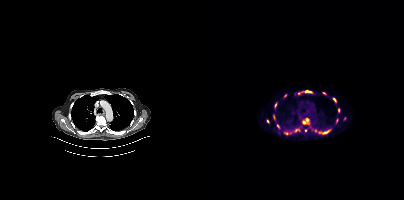
{"modality":"PSMA PET/CT","view":"axial","tracer":"18F","image_size":[404,200],"boxes_on":"pet_panel","coord_format":"x0,y0,x1,y1","partial":true,"lesion_bboxes":[[297,90,313,95],[302,118,309,124],[333,98,336,102],[266,119,269,123],[295,129,299,131],[274,103,276,108],[273,115,275,119],[323,131,328,133],[277,124,279,128]],"small_foci_centers":[[324,93],[285,132],[305,130],[315,130],[338,108]]}